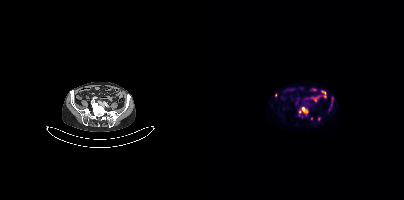
{"modality":"PSMA PET/CT","view":"axial","tracer":"18F-PSMA","image_size":[404,200],"boxes_on":"pet_panel","coord_format":"x0,y0,x1,y1","partial":true,"lesion_bboxes":[[302,107,307,113]],"small_foci_centers":[[319,118],[275,95],[299,111]]}